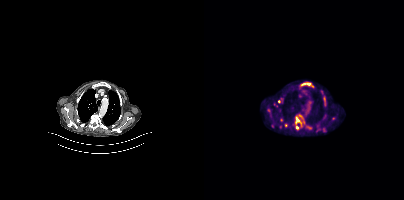
Technique: Paired axial CT (left) and PSMA PET (right), [18F]PSMA-1007 tracer. acquired on Siemens Biograph mCT Flow 20. slice 282 of 367. PET matrix 200×200, 4.1 mm in-plane voxel size.
Findings: Coordinates are pixels of the whole 404×200 image, on the PET (right) panel. (showing 9 of 10 foci) PSMA-avid tumor lesion bounding boxes (x0, y0)-(x1, y1): (295, 114)-(304, 125) | (301, 82)-(311, 85) | (267, 109)-(270, 113). Small PSMA-avid foci (2 to 4 PET voxels across) near (center x, center y): (281, 98) | (275, 105) | (281, 120) | (296, 127) | (319, 129) | (322, 129).